- Paired axial CT (left) and PSMA PET (right), 18F-PSMA tracer
- acquired on Siemens Biograph mCT Flow 20
- slice position z = -1558 mm
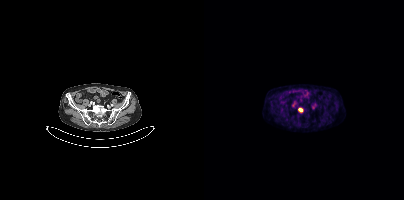
Findings: Coordinates are pixels of the whole 404×200 image, on the PET (right) panel. PSMA-avid tumor lesion bounding box (x0,y0,x1,y1): [298,108,302,112].